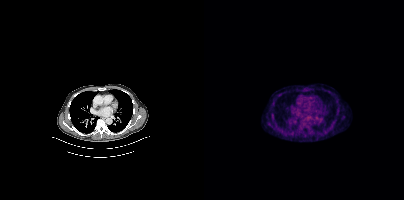
Two-panel axial: CT | PSMA PET, 18F-PSMA tracer. PET matrix 200×200, 4.1 mm in-plane voxel size. Coordinates are pixels of the whole 404×200 image, on the PET (right) panel. Small PSMA-avid focus (2 to 4 PET voxels across) near (center x, center y): (302, 120).